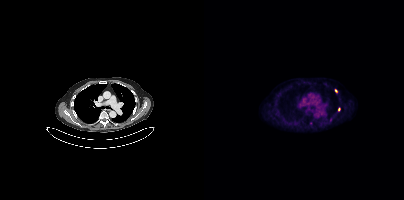
Findings: Coordinates are pixels of the whole 404×200 image, on the PET (right) panel. (showing 1 of 2 foci) Small PSMA-avid focus (2 to 4 PET voxels across) near (center x, center y): (335, 90).
Technique: Left: CT. Right: PSMA PET, same axial level, 18F tracer. acquired on Siemens Biograph mCT Flow 20. PET matrix 200×200, 4.1 mm in-plane voxel size.